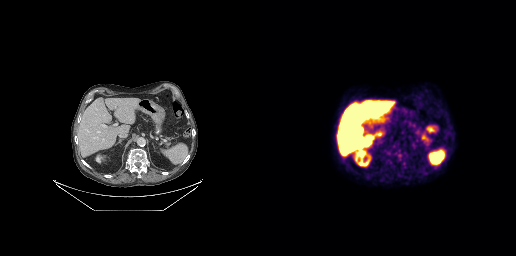
This slice has no annotated PSMA-avid lesion.
modality: PSMA PET/CT | tracer: 18F | view: axial | PET matrix: 256×256